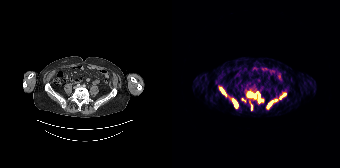
{"modality":"PSMA PET/CT","view":"axial","tracer":"[68Ga]Ga-PSMA-11","image_size":[340,168],"boxes_on":"pet_panel","coord_format":"x0,y0,x1,y1","partial":true,"lesion_bboxes":[[258,92,263,102],[232,98,237,107],[247,92,253,96],[267,101,272,108],[220,87,226,96],[280,93,286,98]],"small_foci_centers":[[275,100],[251,107],[255,97]]}